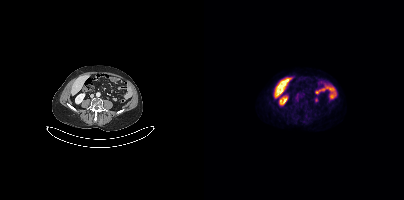
Findings: No tumor lesions annotated on this slice.
- Two-panel axial: CT | PSMA PET, [18F]PSMA-1007 tracer
- acquired on Siemens Biograph mCT Flow 20